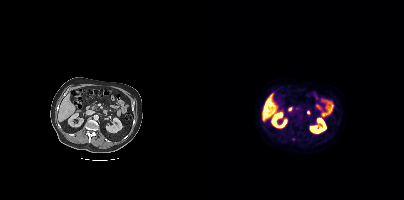
Findings: Negative for PSMA-avid disease on this slice.
Technique: Left: CT. Right: PSMA PET, same axial level, [18F]PSMA-1007 tracer. slice 209 of 431.